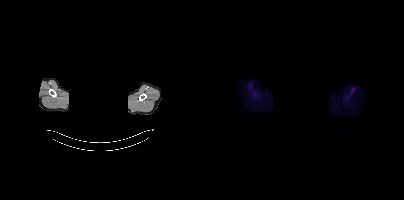
- Left: CT. Right: PSMA PET, same axial level, 18F tracer
- slice position z = 1796 mm
- a rectangle over the head was blacked out to remove identifiable facial features
Findings: This slice has no annotated PSMA-avid lesion.